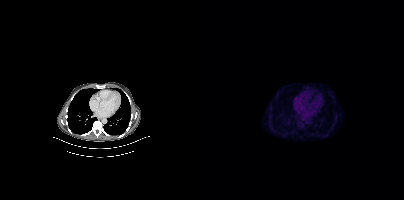
Technique: Paired axial CT (left) and PSMA PET (right), 18F tracer. slice 280 of 435.
Findings: No tumor lesions annotated on this slice.